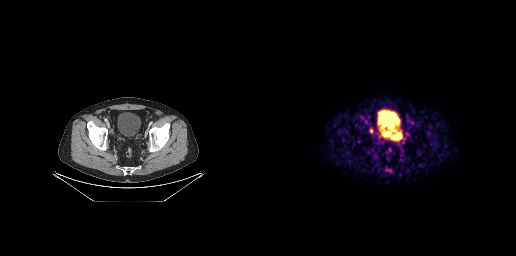
Coordinates are pixels of the whole 516×256 image, on the PET (right) panel. PSMA-avid tumor lesion bounding box (x1, y1, x2, y2): x1=391 y1=133 x2=401 y2=140. Small PSMA-avid focus (2 to 4 PET voxels across) near (center x, center y): (371, 131).
modality: PSMA PET/CT | tracer: 68Ga | view: axial | PET matrix: 256×256